modality: PSMA PET/CT | tracer: 18F | view: axial | PET matrix: 256×256
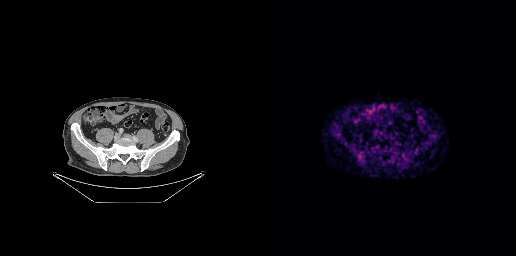
This slice has no annotated PSMA-avid lesion.